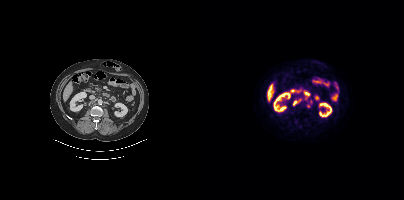
Coordinates are pixels of the whole 404×200 image, on the PET (right) panel. PSMA-avid tumor lesion bounding boxes (x0, y0)-(x1, y1): (297, 98)-(301, 102) / (307, 104)-(309, 108). Small PSMA-avid foci (2 to 4 PET voxels across) near (center x, center y): (294, 104) / (307, 97) / (310, 102).
modality: PSMA PET/CT | tracer: [18F]PSMA-1007 | view: axial